Two-panel axial: CT | PSMA PET, [18F]PSMA-1007 tracer. Acquired on Siemens Biograph mCT Flow 20. Slice position z = -1544 mm. PET matrix 200×200, 4.1 mm in-plane voxel size.
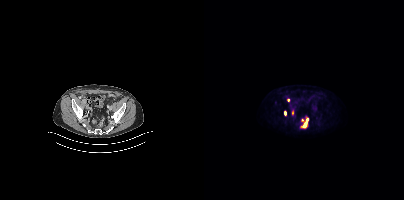
Coordinates are pixels of the whole 404×200 image, on the PET (right) panel. PSMA-avid tumor lesion bounding boxes:
| # | x0 | y0 | x1 | y1 |
|---|---|---|---|---|
| 1 | 300 | 117 | 308 | 128 |
| 2 | 284 | 110 | 286 | 115 |
Small PSMA-avid foci (2 to 4 PET voxels across) near (center x, center y): (288, 99); (292, 112).